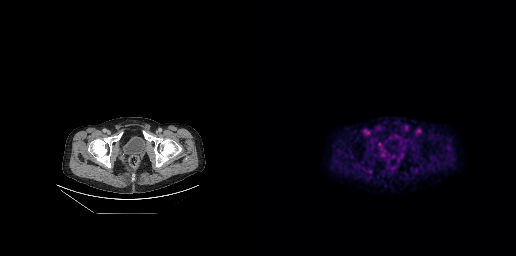
{"modality":"PSMA PET/CT","view":"axial","tracer":"18F","image_size":[516,256],"boxes_on":"pet_panel","coord_format":"x0,y0,x1,y1","lesion_bboxes":[[378,142,382,145]]}